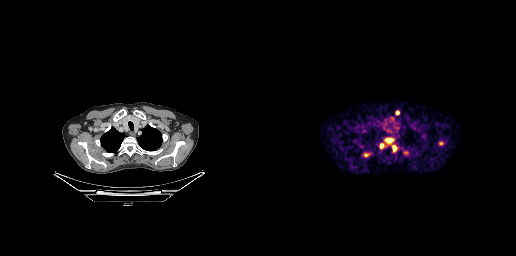
Coordinates are pixels of the whole 516×256 image, on the PET (right) panel. (showing 6 of 7 foci) PSMA-avid tumor lesion bounding boxes (x1, y1, x2, y2): x1=363 y1=152 x2=370 y2=157; x1=392 y1=145 x2=396 y2=151; x1=403 y1=151 x2=408 y2=155; x1=386 y1=139 x2=392 y2=141; x1=380 y1=144 x2=383 y2=148. Small PSMA-avid focus (2 to 4 PET voxels across) near (center x, center y): (397, 112).